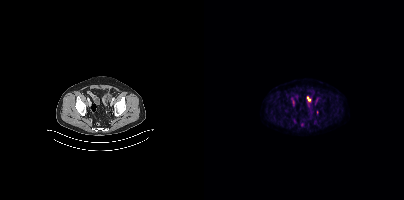
Two-panel axial: CT | PSMA PET, [18F]PSMA-1007 tracer. Slice position z = -1652 mm. Coordinates are pixels of the whole 404×200 image, on the PET (right) panel. (showing 2 of 3 foci) PSMA-avid tumor lesion bounding box (x0,y0,x1,y1): [293,118,296,122]. Small PSMA-avid focus (2 to 4 PET voxels across) near (center x, center y): (314, 122).